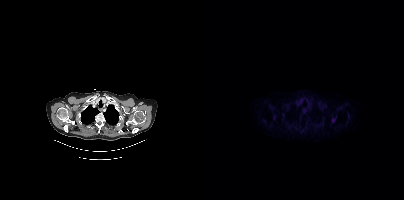
{"modality":"PSMA PET/CT","view":"axial","tracer":"18F","image_size":[404,200],"boxes_on":"pet_panel","coord_format":"x0,y0,x1,y1","lesion_bboxes":[[332,118,335,122]]}